Left: CT. Right: PSMA PET, same axial level, 18F tracer. Acquired on Siemens Biograph mCT Flow 20.
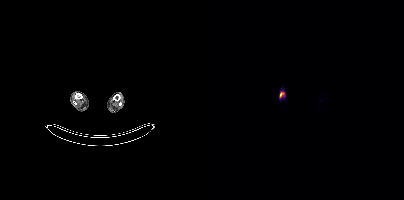
Coordinates are pixels of the whole 404×200 image, on the PET (right) panel. PSMA-avid tumor lesion bounding boxes:
| # | x0 | y0 | x1 | y1 |
|---|---|---|---|---|
| 1 | 279 | 91 | 284 | 97 |